- Left: CT. Right: PSMA PET, same axial level, 18F tracer
- acquired on Siemens Biograph mCT Flow 20
- the head region is masked for de-identification
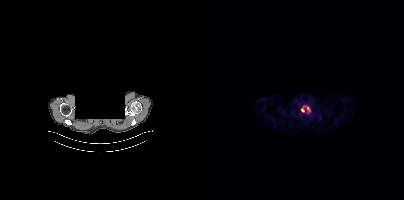
Findings: Coordinates are pixels of the whole 404×200 image, on the PET (right) panel. PSMA-avid tumor lesion bounding box (x1, y1, x2, y2): x1=301 y1=105 x2=310 y2=113.